modality: PSMA PET/CT | tracer: [18F]PSMA-1007 | view: axial | PET matrix: 200×200
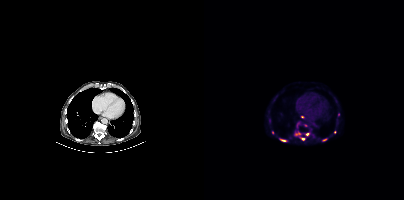
Coordinates are pixels of the whole 404×200 image, on the PET (right) panel. (showing 8 of 12 foci) PSMA-avid tumor lesion bounding box (x1, y1, x2, y2): x1=322 y1=139 x2=326 y2=141. Small PSMA-avid foci (2 to 4 PET voxels across) near (center x, center y): (295, 134) / (297, 125) / (307, 134) / (338, 114) / (303, 138) / (283, 140) / (302, 116).